Two-panel axial: CT | PSMA PET, [68Ga]Ga-PSMA-11 tracer. Acquired on Siemens Biograph mCT Flow 20.
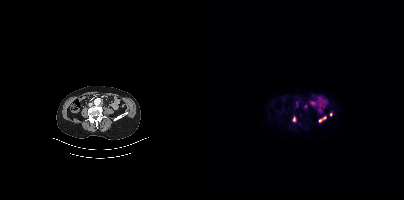
Coordinates are pixels of the whole 404×200 image, on the PET (right) panel. PSMA-avid tumor lesion bounding boxes:
| # | x0 | y0 | x1 | y1 |
|---|---|---|---|---|
| 1 | 320 | 116 | 326 | 121 |
| 2 | 293 | 117 | 296 | 122 |
Small PSMA-avid foci (2 to 4 PET voxels across) near (center x, center y): (331, 114); (305, 106).